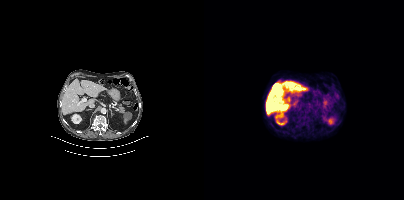
Technique: Two-panel axial: CT | PSMA PET, [18F]PSMA-1007 tracer. acquired on Siemens Biograph mCT Flow 20. PET matrix 200×200, 4.1 mm in-plane voxel size.
Findings: Negative for PSMA-avid disease on this slice.